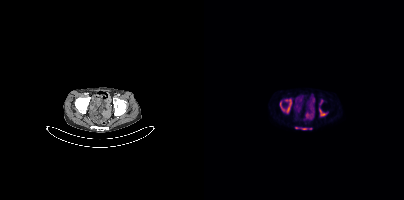
{"modality":"PSMA PET/CT","view":"axial","tracer":"[18F]PSMA-1007","image_size":[404,200],"boxes_on":"pet_panel","coord_format":"x0,y0,x1,y1","lesion_bboxes":[[280,99,291,112],[319,108,326,116],[295,127,307,129],[320,100,322,104]],"small_foci_centers":[[310,128]]}